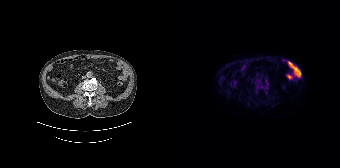
Findings: Only PSMA-avid lesion pieces thinner than 2 PET voxels on this slice (not listed).
- Paired axial CT (left) and PSMA PET (right), 18F-PSMA tracer
- slice position z = -1066 mm
- PET matrix 168×168, 4.1 mm in-plane voxel size